- Left: CT. Right: PSMA PET, same axial level, 18F tracer
- PET matrix 200×200, 4.1 mm in-plane voxel size
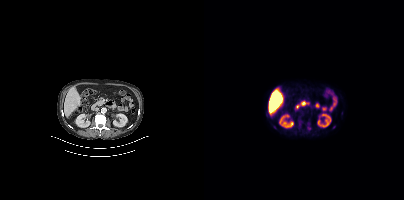
Findings: Coordinates are pixels of the whole 404×200 image, on the PET (right) panel. Small PSMA-avid foci (2 to 4 PET voxels across) near (center x, center y): (308, 128); (299, 124).